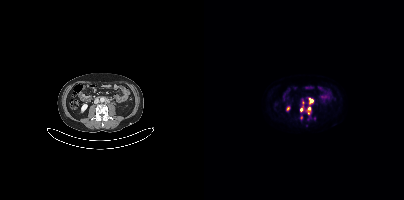
- Paired axial CT (left) and PSMA PET (right), 18F-PSMA tracer
- acquired on Siemens Biograph mCT Flow 20
- slice 164 of 407
- PET matrix 200×200, 4.1 mm in-plane voxel size
Findings: Coordinates are pixels of the whole 404×200 image, on the PET (right) panel. (showing 4 of 5 foci) PSMA-avid tumor lesion bounding boxes (x1, y1, x2, y2): x1=300 y1=102 x2=304 y2=111 / x1=309 y1=98 x2=313 y2=103. Small PSMA-avid foci (2 to 4 PET voxels across) near (center x, center y): (309, 108) / (301, 117).